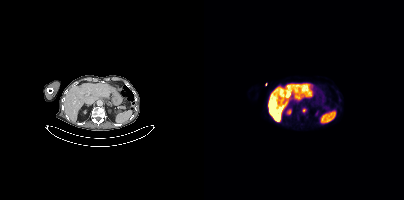
Findings: Coordinates are pixels of the whole 404×200 image, on the PET (right) panel. PSMA-avid tumor lesion bounding box (x0,y0,x1,y1): [302,108,305,112]. Small PSMA-avid focus (2 to 4 PET voxels across) near (center x, center y): (265, 84).
Technique: Two-panel axial: CT | PSMA PET, 18F-PSMA tracer. acquired on Siemens Biograph mCT Flow 20. slice position z = -1170 mm. PET matrix 200×200, 4.1 mm in-plane voxel size.